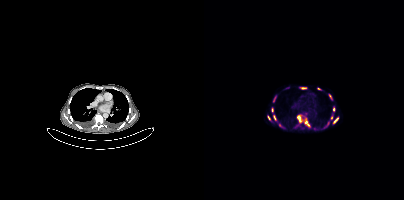
{"image_size":[404,200],"boxes_on":"pet_panel","coord_format":"x0,y0,x1,y1","partial":true,"lesion_bboxes":[[297,115,302,122],[304,118,309,126],[333,117,338,123],[273,96,276,101],[329,94,332,99],[326,122,328,126]],"small_foci_centers":[[280,125],[318,88],[269,117],[274,117],[333,109],[272,110],[331,117]],"modality":"PSMA PET/CT","view":"axial","tracer":"[68Ga]Ga-PSMA-11"}